de-identification: privacy mask over head | modality: PSMA PET/CT | tracer: 18F | view: axial
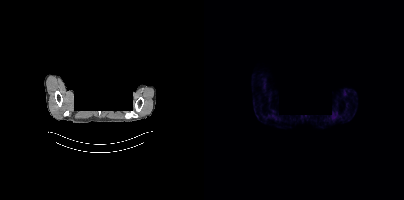
This slice has no annotated PSMA-avid lesion.